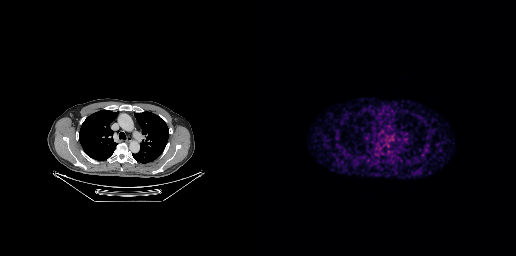
This slice has no annotated PSMA-avid lesion.